Left: CT. Right: PSMA PET, same axial level, [68Ga]Ga-PSMA-11 tracer. Acquired on GE Discovery 690. Slice position z = -641 mm. PET matrix 256×256, 2.7 mm in-plane voxel size.
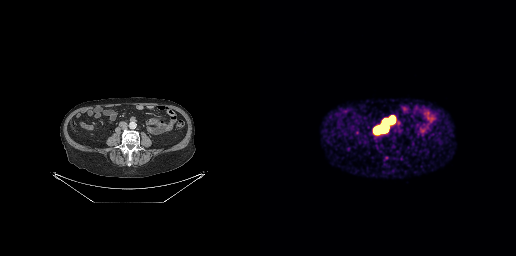
Coordinates are pixels of the whole 516×256 image, on the PET (right) panel. PSMA-avid tumor lesion bounding box (x0,y0,x1,y1): [374,117,394,133].